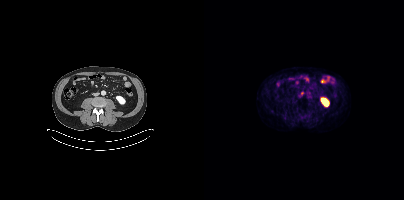
{"modality":"PSMA PET/CT","view":"axial","tracer":"18F","image_size":[404,200],"boxes_on":"pet_panel","coord_format":"x0,y0,x1,y1","lesion_bboxes":[[300,91,303,95]]}